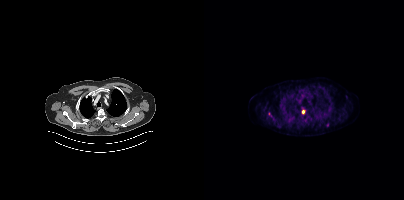
Two-panel axial: CT | PSMA PET, 18F-PSMA tracer. Acquired on Siemens Biograph mCT Flow 20. PET matrix 200×200, 4.1 mm in-plane voxel size. Coordinates are pixels of the whole 404×200 image, on the PET (right) panel. Small PSMA-avid focus (2 to 4 PET voxels across) near (center x, center y): (302, 111).